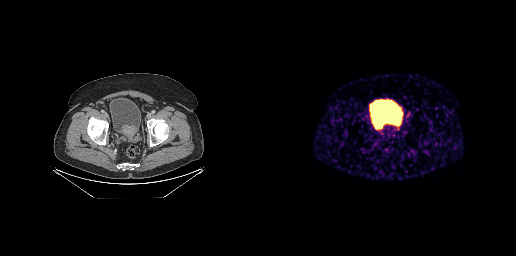
{"modality":"PSMA PET/CT","view":"axial","tracer":"68Ga-PSMA","image_size":[516,256],"boxes_on":"pet_panel","coord_format":"x0,y0,x1,y1","partial":true,"lesion_bboxes":[]}